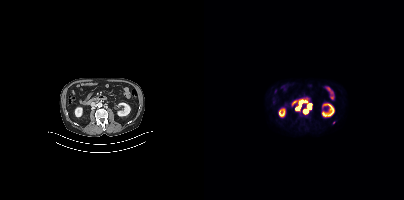
Coordinates are pixels of the whole 404×200 image, on the PET (right) panel. (showing 4 of 5 foci) PSMA-avid tumor lesion bounding boxes (x0, y0)-(x1, y1): (304, 104)-(311, 113) / (298, 101)-(303, 106). Small PSMA-avid foci (2 to 4 PET voxels across) near (center x, center y): (297, 108) / (333, 122). Left: CT. Right: PSMA PET, same axial level, [18F]PSMA-1007 tracer. Acquired on Siemens Biograph mCT Flow 20. PET matrix 200×200, 4.1 mm in-plane voxel size.